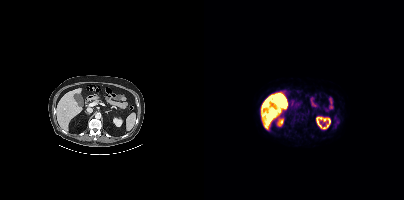
Technique: Two-panel axial: CT | PSMA PET, 18F tracer. slice 294 of 508. PET matrix 200×200, 4.1 mm in-plane voxel size.
Findings: Negative for PSMA-avid disease on this slice.